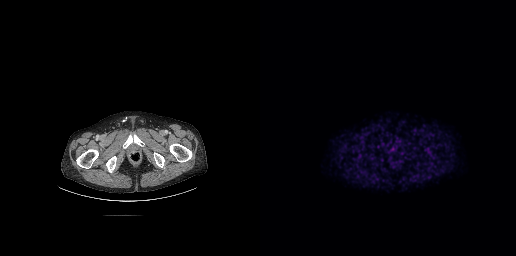
Coordinates are pixels of the whole 516×256 image, on the PET (right) panel. (showing 1 of 3 foci) PSMA-avid tumor lesion bounding box (x0, y0)-(x1, y1): (389, 150)-(394, 153). Two-panel axial: CT | PSMA PET, 18F-PSMA tracer. Acquired on GE Discovery 690. Slice 41 of 263.